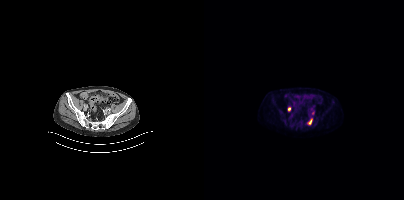
Coordinates are pixels of the whole 404×200 image, on the PET (right) panel. PSMA-avid tumor lesion bounding box (x1, y1, x2, y2): x1=307 y1=118 x2=312 y2=124.